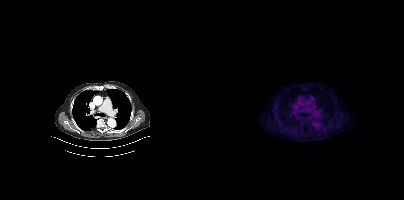
Findings: Coordinates are pixels of the whole 404×200 image, on the PET (right) panel. Small PSMA-avid focus (2 to 4 PET voxels across) near (center x, center y): (294, 111).
- Two-panel axial: CT | PSMA PET, [18F]PSMA-1007 tracer